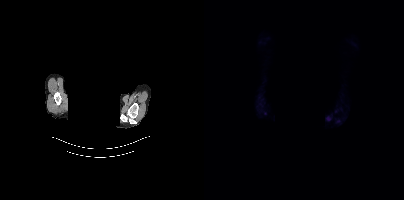
Two-panel axial: CT | PSMA PET, 18F-PSMA tracer. Slice 381 of 427. A rectangle over the head was blacked out to remove identifiable facial features. Only PSMA-avid lesion pieces thinner than 2 PET voxels on this slice (not listed).